Technique: Left: CT. Right: PSMA PET, same axial level, [18F]PSMA-1007 tracer.
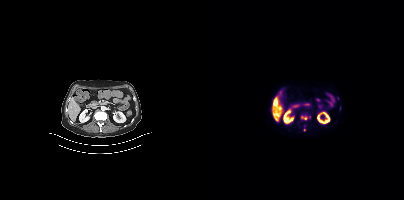
Findings: Coordinates are pixels of the whole 404×200 image, on the PET (right) panel. PSMA-avid tumor lesion bounding box (x0,y0,x1,y1): [274,100,276,104]. Small PSMA-avid foci (2 to 4 PET voxels across) near (center x, center y): (305, 118) (304, 129).